Left: CT. Right: PSMA PET, same axial level, [18F]PSMA-1007 tracer. Acquired on Siemens Biograph mCT Flow 20. Slice 405 of 429. PET matrix 200×200, 4.1 mm in-plane voxel size. Face de-identified by blanking a block of the head.
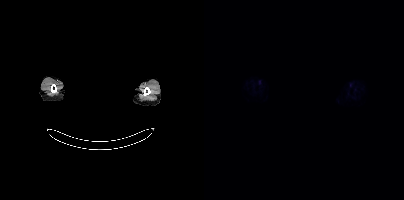
This slice has no annotated PSMA-avid lesion.